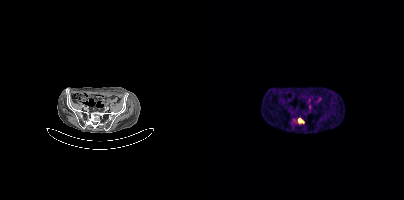
Two-panel axial: CT | PSMA PET, 68Ga-PSMA tracer. Acquired on Siemens Biograph mCT Flow 20. PET matrix 200×200, 4.1 mm in-plane voxel size. Coordinates are pixels of the whole 404×200 image, on the PET (right) panel. PSMA-avid tumor lesion bounding box (x1, y1, x2, y2): x1=298 y1=119 x2=303 y2=123. Small PSMA-avid focus (2 to 4 PET voxels across) near (center x, center y): (309, 105).